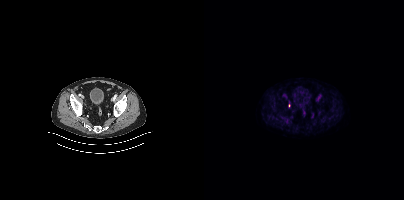
Only PSMA-avid lesion pieces thinner than 2 PET voxels on this slice (not listed).